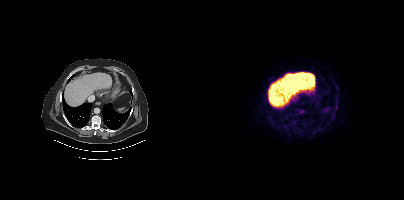
{"modality":"PSMA PET/CT","view":"axial","tracer":"18F","image_size":[404,200],"boxes_on":"pet_panel","coord_format":"x0,y0,x1,y1","lesion_bboxes":[],"small_foci_centers":[[336,107]]}